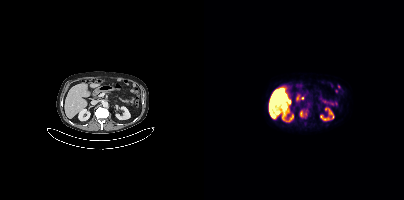
Coordinates are pixels of the whole 404×200 image, on the PET (right) panel. PSMA-avid tumor lesion bounding box (x0,y0,x1,y1): [300,110,306,117].